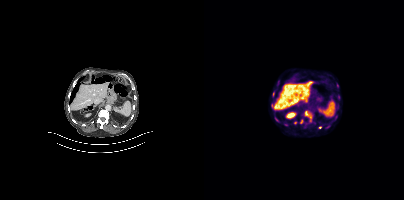
Left: CT. Right: PSMA PET, same axial level, [18F]PSMA-1007 tracer. Slice 181 of 373.
Coordinates are pixels of the whole 404×200 image, on the PET (right) panel. PSMA-avid tumor lesion bounding boxes (partial; 5 more foci not listed):
| # | x0 | y0 | x1 | y1 |
|---|---|---|---|---|
| 1 | 304 | 110 | 312 | 122 |
| 2 | 275 | 118 | 286 | 126 |
| 3 | 323 | 123 | 330 | 129 |
| 4 | 336 | 94 | 340 | 97 |
| 5 | 300 | 119 | 303 | 123 |
| 6 | 272 | 91 | 274 | 96 |
Small PSMA-avid foci (2 to 4 PET voxels across) near (center x, center y): (337, 85); (271, 101); (273, 111); (320, 127); (295, 122).